Technique: Two-panel axial: CT | PSMA PET, 18F-PSMA tracer. slice position z = -858 mm. PET matrix 200×200, 4.1 mm in-plane voxel size.
Note: A rectangle over the head was blacked out to remove identifiable facial features.
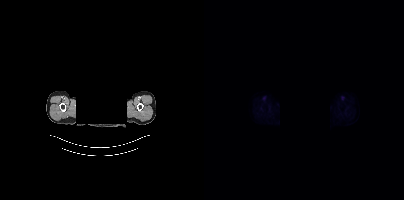
Findings: No PSMA-avid tumor lesions on this slice.